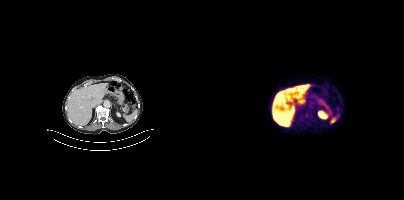
{"modality":"PSMA PET/CT","view":"axial","tracer":"[18F]PSMA-1007","image_size":[404,200],"boxes_on":"pet_panel","coord_format":"x0,y0,x1,y1","psma_avid_lesions":false}